modality: PSMA PET/CT | tracer: 18F | view: axial | PET matrix: 168×168
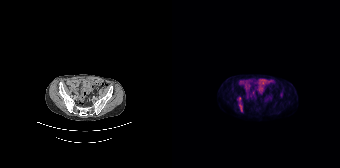
Coordinates are pixels of the whole 340×168 image, on the PET (right) panel. PSMA-avid tumor lesion bounding box (x0, y0)-(x1, y1): (239, 104)-(242, 111). Small PSMA-avid foci (2 to 4 PET voxels across) near (center x, center y): (239, 98); (281, 94).